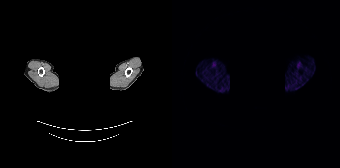
The face region was removed for patient privacy by blanking a rectangle over the head. Two-panel axial: CT | PSMA PET, 68Ga tracer. Slice 152 of 165. No PSMA-avid tumor lesions on this slice.